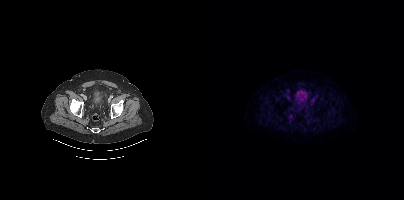
No PSMA-avid tumor lesions on this slice. Left: CT. Right: PSMA PET, same axial level, 18F-PSMA tracer. PET matrix 200×200, 4.1 mm in-plane voxel size.